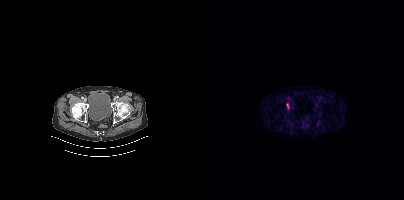
Technique: Paired axial CT (left) and PSMA PET (right), 18F tracer. PET matrix 200×200, 4.1 mm in-plane voxel size.
Findings: Coordinates are pixels of the whole 404×200 image, on the PET (right) panel. PSMA-avid tumor lesion bounding box (x1, y1, x2, y2): x1=286 y1=103 x2=289 y2=109.